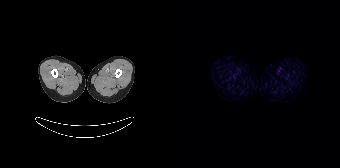
This slice has no annotated PSMA-avid lesion.